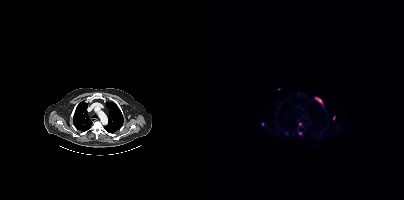
- Two-panel axial: CT | PSMA PET, [18F]PSMA-1007 tracer
- acquired on Siemens Biograph mCT Flow 20
- slice position z = -474 mm
Findings: Coordinates are pixels of the whole 404×200 image, on the PET (right) panel. (showing 5 of 6 foci) PSMA-avid tumor lesion bounding box (x1, y1, x2, y2): x1=315 y1=97 x2=322 y2=103. Small PSMA-avid foci (2 to 4 PET voxels across) near (center x, center y): (334, 117) | (300, 124) | (300, 133) | (262, 123).